modality: PSMA PET/CT | tracer: 18F-PSMA | view: axial
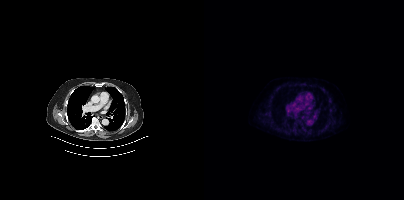
No PSMA-avid tumor lesions on this slice.